Left: CT. Right: PSMA PET, same axial level, [68Ga]Ga-PSMA-11 tracer. Acquired on Siemens Biograph 64-4R TruePoint. PET matrix 168×168, 4.1 mm in-plane voxel size.
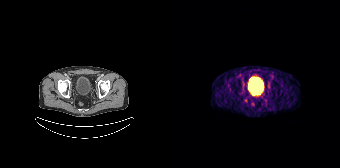
Coordinates are pixels of the whole 340×168 image, on the PET (right) panel. Small PSMA-avid focus (2 to 4 PET voxels across) near (center x, center y): (245, 100).